Two-panel axial: CT | PSMA PET, [18F]PSMA-1007 tracer. Acquired on Siemens Biograph mCT Flow 20. Slice 12 of 407.
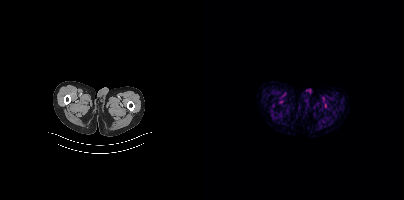
This slice has no annotated PSMA-avid lesion.